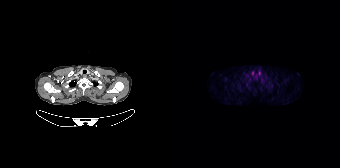
Technique: Two-panel axial: CT | PSMA PET, 18F tracer. acquired on Siemens Biograph 64-4R TruePoint. slice position z = 1938 mm.
Findings: No PSMA-avid tumor lesions on this slice.